- Two-panel axial: CT | PSMA PET, 18F-PSMA tracer
- acquired on Siemens Biograph mCT Flow 20
- slice 323 of 401
- PET matrix 200×200, 4.1 mm in-plane voxel size
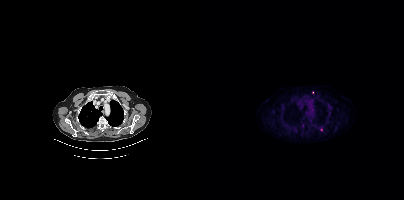
Findings: Coordinates are pixels of the whole 404×200 image, on the PET (right) panel. Small PSMA-avid focus (2 to 4 PET voxels across) near (center x, center y): (312, 92).